- Paired axial CT (left) and PSMA PET (right), [18F]PSMA-1007 tracer
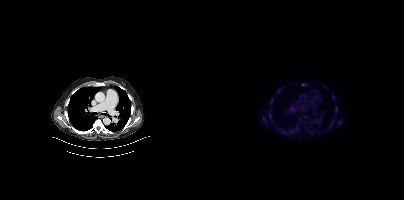
Findings: Coordinates are pixels of the whole 404×200 image, on the PET (right) panel. (showing 10 of 13 foci) PSMA-avid tumor lesion bounding boxes (x0,y0,x1,y1): [289,106,293,112] [269,112,271,118] [271,98,273,103] [302,84,306,85] [336,107,337,111] [332,95,334,99]. Small PSMA-avid foci (2 to 4 PET voxels across) near (center x, center y): (278, 90) (264, 119) (339, 122) (305, 116).